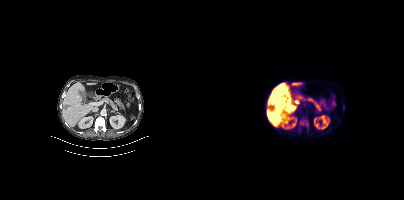
modality: PSMA PET/CT | tracer: [18F]PSMA-1007 | view: axial | PET matrix: 200×200
Coordinates are pixels of the whole 404×200 image, on the PET (right) panel. PSMA-avid tumor lesion bounding boxes (x0,y0,x1,y1): [299,118,308,129] [343,104,344,109]. Small PSMA-avid focus (2 to 4 PET voxels across) near (center x, center y): (299, 129).